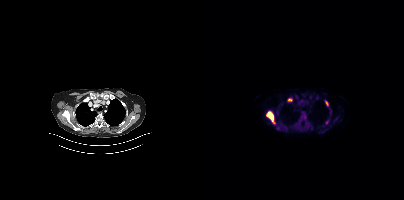
Coordinates are pixels of the whole 404×200 image, on the PET (right) panel. (showing 5 of 6 foci) PSMA-avid tumor lesion bounding boxes (x1, y1, x2, y2): x1=266 y1=111 x2=275 y2=124 | x1=301 y1=113 x2=306 y2=119 | x1=287 y1=98 x2=292 y2=101 | x1=325 y1=100 x2=328 y2=106 | x1=326 y1=120 x2=328 y2=124.